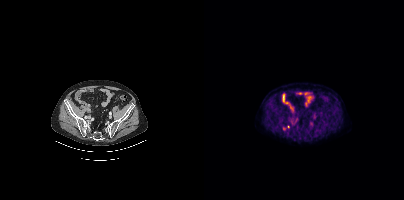
Findings: Coordinates are pixels of the whole 404×200 image, on the PET (right) panel. Small PSMA-avid foci (2 to 4 PET voxels across) near (center x, center y): (288, 126); (283, 128).
Technique: Two-panel axial: CT | PSMA PET, [18F]PSMA-1007 tracer. slice position z = -799 mm. PET matrix 200×200, 4.1 mm in-plane voxel size.